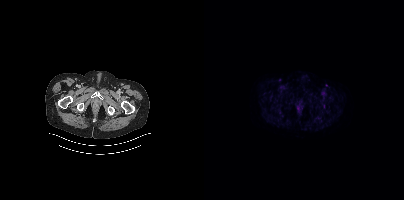
{"image_size":[404,200],"boxes_on":"pet_panel","coord_format":"x0,y0,x1,y1","psma_avid_lesions":false,"modality":"PSMA PET/CT","view":"axial","tracer":"18F-PSMA"}